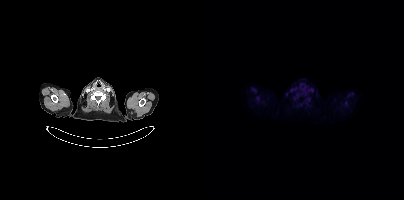
Two-panel axial: CT | PSMA PET, 18F tracer. Acquired on Siemens Biograph mCT Flow 20. Slice 378 of 431. PET matrix 200×200, 4.1 mm in-plane voxel size. No PSMA-avid tumor lesions on this slice.